Paired axial CT (left) and PSMA PET (right), 68Ga tracer. Slice 97 of 195.
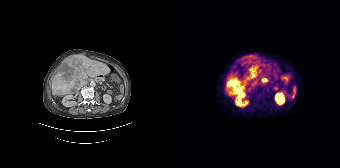
Coordinates are pixels of the whole 340×168 image, on the PET (right) panel. PSMA-avid tumor lesion bounding boxes (x1, y1, x2, y2): x1=226 y1=78 x2=244 y2=95; x1=249 y1=67 x2=259 y2=79; x1=262 y1=78 x2=267 y2=82; x1=245 y1=80 x2=248 y2=84.